Left: CT. Right: PSMA PET, same axial level, 18F tracer. PET matrix 200×200, 4.1 mm in-plane voxel size.
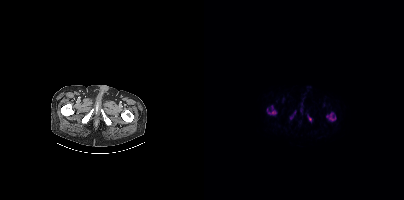
Coordinates are pixels of the whole 404×200 image, on the PET (right) panel. PSMA-avid tumor lesion bounding boxes (partial; 2 more foci not listed):
| # | x0 | y0 | x1 | y1 |
|---|---|---|---|---|
| 1 | 326 | 112 | 336 | 121 |
| 2 | 267 | 105 | 276 | 115 |
| 3 | 308 | 115 | 311 | 121 |